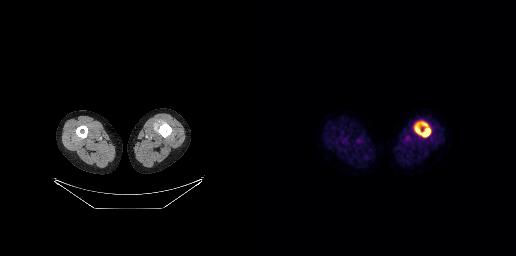
Coordinates are pixels of the whole 516×256 image, on the PET (right) panel. PSMA-avid tumor lesion bounding box (x1, y1, x2, y2): x1=415 y1=122 x2=430 y2=136.